modality: PSMA PET/CT | tracer: [18F]PSMA-1007 | view: axial
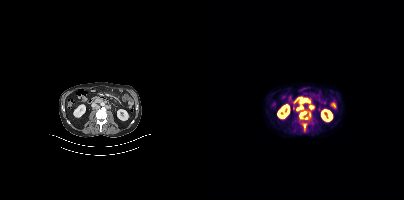
Coordinates are pixels of the whole 404×200 image, on the PET (right) panel. (showing 6 of 7 foci) PSMA-avid tumor lesion bounding boxes (x0,y0,x1,y1): [299,111,308,119]; [300,98,307,102]; [298,106,302,109]; [304,124,306,128]; [309,112,310,116]. Small PSMA-avid focus (2 to 4 PET voxels across) near (center x, center y): (311, 107).